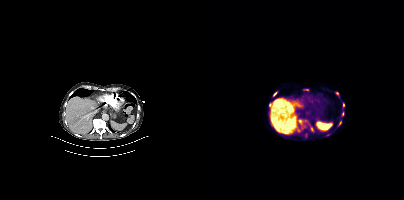
Coordinates are pixels of the whole 404×200 image, on the PET (right) panel. (showing 11 of 13 foci) PSMA-avid tumor lesion bounding boxes (x0, y0)-(x1, y1): (298, 120)-(302, 125); (296, 127)-(300, 131); (269, 103)-(271, 107); (342, 111)-(344, 116); (311, 127)-(313, 131); (343, 103)-(344, 107); (339, 121)-(341, 125). Small PSMA-avid foci (2 to 4 PET voxels across) near (center x, center y): (336, 93); (274, 93); (307, 89); (272, 126). Paired axial CT (left) and PSMA PET (right), [18F]PSMA-1007 tracer.